Two-panel axial: CT | PSMA PET, 18F-PSMA tracer.
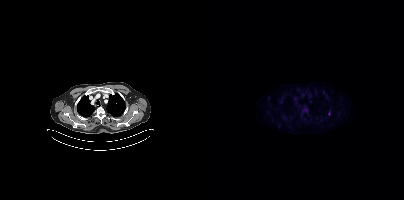
Coordinates are pixels of the whole 404×200 image, on the PET (right) panel. Small PSMA-avid foci (2 to 4 PET voxels across) near (center x, center y): (268, 97) / (329, 113).